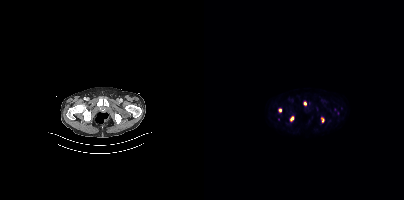
Coordinates are pixels of the whole 404×200 image, on the PET (right) panel. (showing 4 of 5 foci) PSMA-avid tumor lesion bounding boxes (x0, y0)-(x1, y1): (290, 116)-(293, 120); (279, 108)-(281, 112). Small PSMA-avid foci (2 to 4 PET voxels across) near (center x, center y): (305, 103); (322, 120).